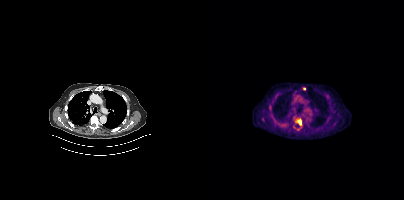
{"modality":"PSMA PET/CT","view":"axial","tracer":"[18F]PSMA-1007","image_size":[404,200],"boxes_on":"pet_panel","coord_format":"x0,y0,x1,y1","lesion_bboxes":[[298,119,301,124]],"small_foci_centers":[[304,88]]}